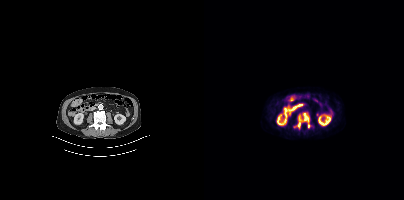
- Paired axial CT (left) and PSMA PET (right), [18F]PSMA-1007 tracer
- slice position z = -640 mm
- PET matrix 200×200, 4.1 mm in-plane voxel size
Findings: Coordinates are pixels of the whole 404×200 image, on the PET (right) panel. PSMA-avid tumor lesion bounding box (x0,y0,x1,y1): [297,113,310,129].